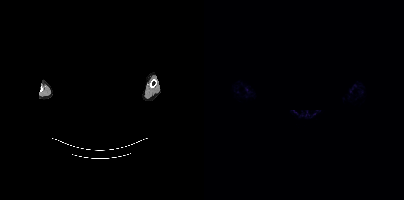
{"modality":"PSMA PET/CT","view":"axial","tracer":"[68Ga]Ga-PSMA-11","image_size":[404,200],"boxes_on":"pet_panel","coord_format":"x0,y0,x1,y1","psma_avid_lesions":false,"redaction":"rectangular block over head set to black"}